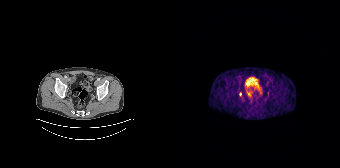
Only PSMA-avid lesion pieces thinner than 2 PET voxels on this slice (not listed).